Paired axial CT (left) and PSMA PET (right), [18F]PSMA-1007 tracer. Slice 311 of 425.
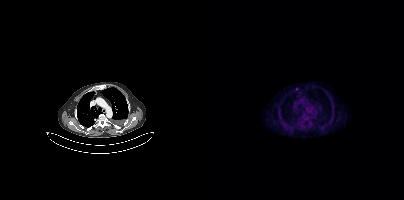
Coordinates are pixels of the whole 404×200 image, on the PET (right) panel. Small PSMA-avid focus (2 to 4 PET voxels across) near (center x, center y): (296, 88).